Technique: Paired axial CT (left) and PSMA PET (right), 18F tracer. acquired on Siemens Biograph mCT Flow 20. slice 355 of 423.
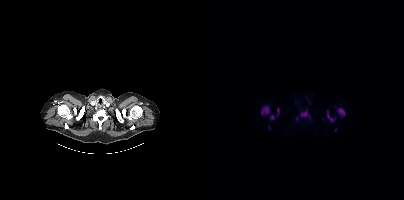
Findings: Coordinates are pixels of the whole 404×200 image, on the PET (right) panel. PSMA-avid tumor lesion bounding boxes (x1, y1, x2, y2): x1=261 y1=106 x2=270 y2=115 / x1=338 y1=108 x2=344 y2=115 / x1=300 y1=111 x2=309 y2=117 / x1=327 y1=110 x2=335 y2=121 / x1=276 y1=108 x2=279 y2=116 / x1=270 y1=115 x2=274 y2=119. Small PSMA-avid foci (2 to 4 PET voxels across) near (center x, center y): (296, 118) / (269, 127) / (335, 129).